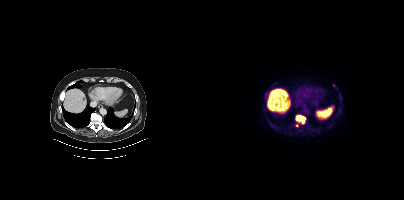
- Paired axial CT (left) and PSMA PET (right), 18F tracer
- slice position z = -991 mm
Findings: Coordinates are pixels of the whole 404×200 image, on the PET (right) panel. PSMA-avid tumor lesion bounding boxes (x0,y0,x1,y1): [295,115,300,121], [300,117,305,123]. Small PSMA-avid foci (2 to 4 PET voxels across) near (center x, center y): (318, 130), (324, 129), (340, 95), (340, 109), (312, 129), (297, 125), (334, 85), (276, 129), (270, 123).